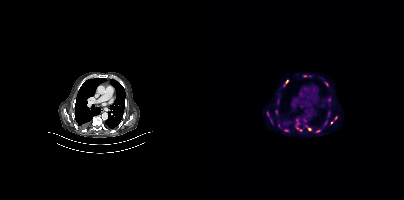
{"modality":"PSMA PET/CT","view":"axial","tracer":"[18F]PSMA-1007","image_size":[404,200],"boxes_on":"pet_panel","coord_format":"x0,y0,x1,y1","partial":true,"lesion_bboxes":[[295,119,302,131],[330,116,337,124],[267,111,272,122],[305,125,311,130],[283,80,288,86],[284,129,288,131],[316,130,320,132],[328,112,329,116]],"small_foci_centers":[[326,83],[326,122],[305,75],[304,120],[277,103]]}